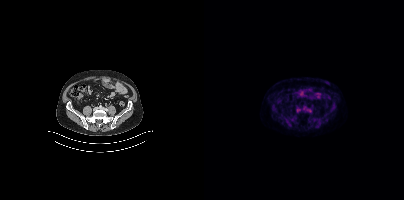
Coordinates are pixels of the whole 404×200 image, on the PET (right) panel. PSMA-avid tumor lesion bounding box (x0, y0)-(x1, y1): (296, 107)-(300, 112).